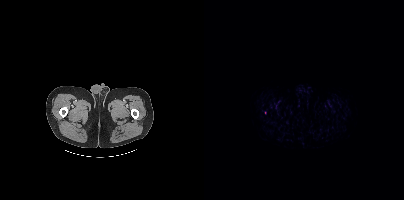
Coordinates are pixels of the whole 404×200 image, on the PET (right) panel. Small PSMA-avid focus (2 to 4 PET voxels across) near (center x, center y): (265, 112).